Two-panel axial: CT | PSMA PET, 68Ga-PSMA tracer. Acquired on GE Discovery 690. PET matrix 256×256, 2.7 mm in-plane voxel size.
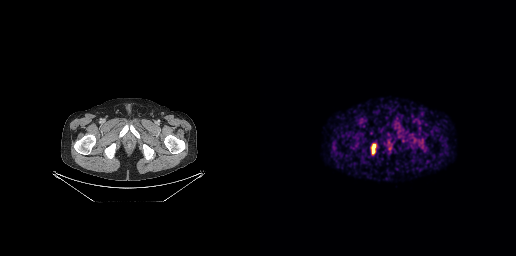
Coordinates are pixels of the whole 516×256 image, on the PET (right) panel. PSMA-avid tumor lesion bounding boxes:
| # | x0 | y0 | x1 | y1 |
|---|---|---|---|---|
| 1 | 372 | 144 | 375 | 153 |